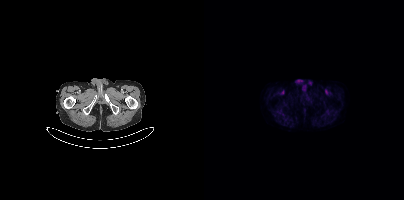
No tumor lesions annotated on this slice. Paired axial CT (left) and PSMA PET (right), 18F tracer.